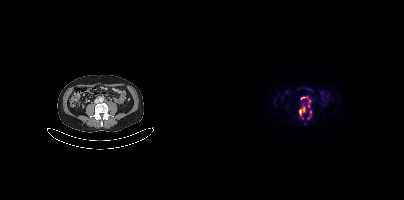
{"modality":"PSMA PET/CT","view":"axial","tracer":"18F","image_size":[404,200],"boxes_on":"pet_panel","coord_format":"x0,y0,x1,y1","partial":true,"lesion_bboxes":[[301,97,310,102],[299,108,304,112]],"small_foci_centers":[[309,106],[310,111],[308,118]]}